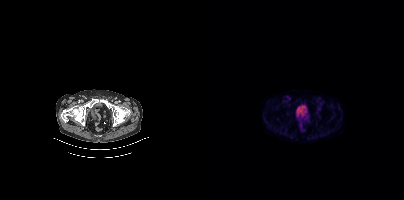
Coordinates are pixels of the whole 404×200 image, on the PET (right) panel. PSMA-avid tumor lesion bounding box (x0, y0)-(x1, y1): (286, 96)-(290, 99).
modality: PSMA PET/CT | tracer: 18F-PSMA | view: axial | PET matrix: 200×200